- Left: CT. Right: PSMA PET, same axial level, 18F-PSMA tracer
- slice 27 of 393
- PET matrix 200×200, 4.1 mm in-plane voxel size
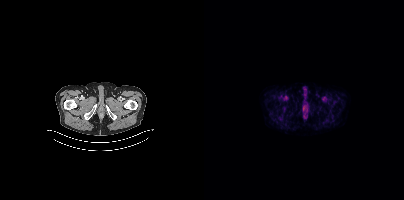
Findings: Negative for PSMA-avid disease on this slice.